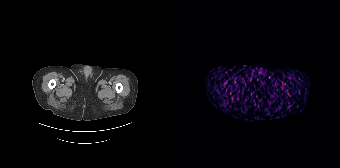
This slice has no annotated PSMA-avid lesion.